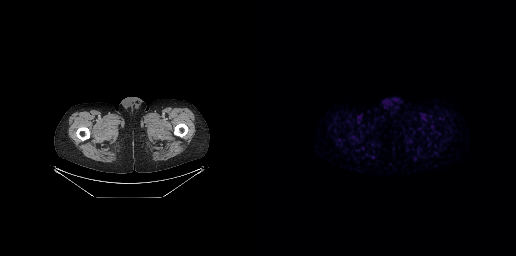
- Two-panel axial: CT | PSMA PET, 68Ga-PSMA tracer
- acquired on GE Discovery 690
- slice position z = -961 mm
Findings: Negative for PSMA-avid disease on this slice.